modality: PSMA PET/CT | tracer: [18F]PSMA-1007 | view: axial
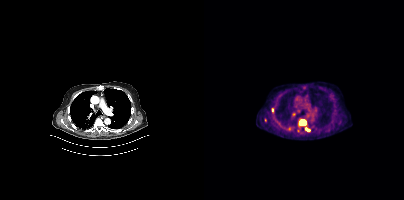
Coordinates are pixels of the whole 404×200 image, on the PET (right) panel. PSMA-avid tumor lesion bounding boxes (x0,y0,x1,y1): [300,120,306,125] [305,128,309,130]. Small PSMA-avid foci (2 to 4 PET voxels across) near (center x, center y): (272, 109) (265, 120) (298, 130).